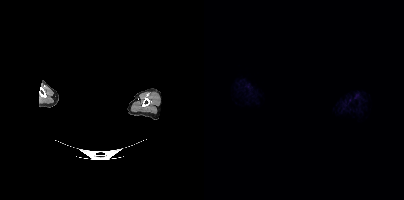
modality: PSMA PET/CT | tracer: 18F | view: axial | PET matrix: 200×200 | de-identification: head region blacked out before release
This slice has no annotated PSMA-avid lesion.